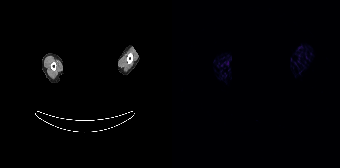
Technique: Two-panel axial: CT | PSMA PET, 68Ga-PSMA tracer. slice 191 of 195. PET matrix 168×168, 4.1 mm in-plane voxel size.
Note: Privacy masking over the head, with the pixels inside a rectangle set to black.
Findings: Negative for PSMA-avid disease on this slice.